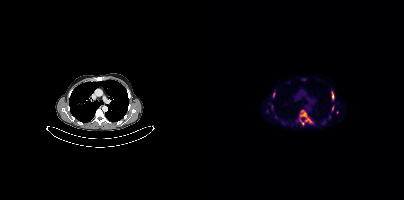
modality: PSMA PET/CT | tracer: 18F-PSMA | view: axial
Coordinates are pixels of the whole 404×200 image, on the PET (right) panel. (showing 7 of 8 foci) PSMA-avid tumor lesion bounding boxes (x0,y0,x1,y1): [299,110,313,125]; [331,91,334,100]; [272,92,275,97]; [332,106,334,111]. Small PSMA-avid foci (2 to 4 PET voxels across) near (center x, center y): (337, 112); (271, 106); (329, 116).